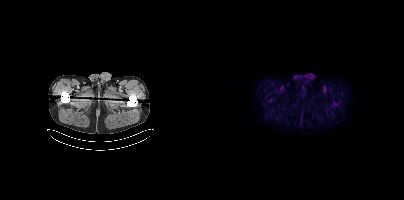
Findings: No PSMA-avid tumor lesions on this slice.
- Two-panel axial: CT | PSMA PET, 18F tracer
- acquired on Siemens Biograph mCT Flow 20
- slice position z = 1056 mm
- PET matrix 200×200, 4.1 mm in-plane voxel size